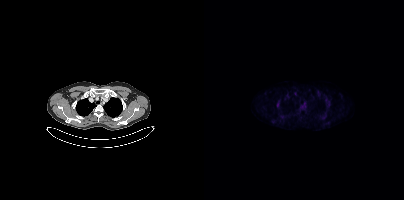
Coordinates are pixels of the whole 404×200 image, on the PET (right) panel. Small PSMA-avid focus (2 to 4 PET voxels across) near (center x, center y): (277, 105). Two-panel axial: CT | PSMA PET, [18F]PSMA-1007 tracer. PET matrix 200×200, 4.1 mm in-plane voxel size.